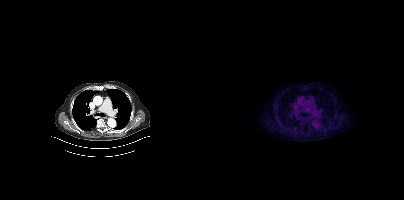
Only PSMA-avid lesion pieces thinner than 2 PET voxels on this slice (not listed). Left: CT. Right: PSMA PET, same axial level, [18F]PSMA-1007 tracer. Slice position z = -992 mm. PET matrix 200×200, 4.1 mm in-plane voxel size.